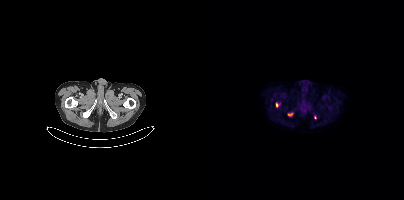
Coordinates are pixels of the whole 404×200 image, on the PET (right) panel. (showing 2 of 3 foci) PSMA-avid tumor lesion bounding boxes (x1, y1, x2, y2): x1=288 y1=113 x2=293 y2=116 | x1=276 y1=102 x2=280 y2=107.